Two-panel axial: CT | PSMA PET, 18F tracer. Acquired on Siemens Biograph mCT Flow 20. Slice 183 of 454. PET matrix 200×200, 4.1 mm in-plane voxel size.
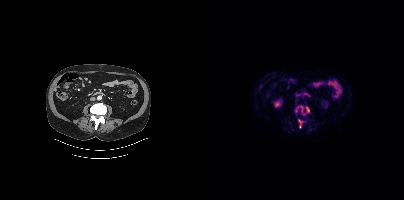
Coordinates are pixels of the whole 404×200 image, on the PET (right) panel. (showing 4 of 5 foci) PSMA-avid tumor lesion bounding boxes (x1, y1, x2, y2): x1=298 y1=119 x2=302 y2=127; x1=306 y1=107 x2=309 y2=112; x1=301 y1=106 x2=302 y2=111. Small PSMA-avid focus (2 to 4 PET voxels across) near (center x, center y): (296, 110).